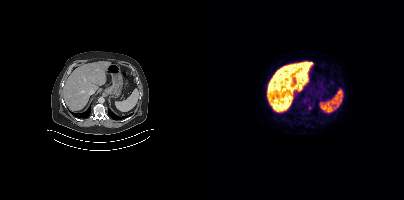
Coordinates are pixels of the whole 404×200 image, on the PET (right) panel. PSMA-avid tumor lesion bounding boxes:
| # | x0 | y0 | x1 | y1 |
|---|---|---|---|---|
| 1 | 307 | 106 | 312 | 110 |
Two-panel axial: CT | PSMA PET, [18F]PSMA-1007 tracer. Slice position z = -393 mm. PET matrix 200×200, 4.1 mm in-plane voxel size.